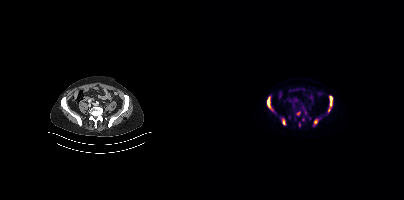
Findings: Coordinates are pixels of the whole 404×200 image, on the PET (right) panel. (showing 7 of 8 foci) PSMA-avid tumor lesion bounding boxes (x1, y1, x2, y2): x1=267 y1=99 x2=272 y2=110 / x1=329 y1=96 x2=332 y2=106 / x1=282 y1=119 x2=285 y2=124. Small PSMA-avid foci (2 to 4 PET voxels across) near (center x, center y): (298, 113) / (303, 119) / (315, 122) / (328, 110).
- Left: CT. Right: PSMA PET, same axial level, 18F-PSMA tracer
- slice position z = -1350 mm